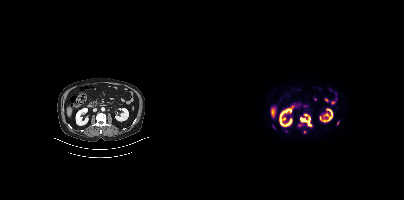
Left: CT. Right: PSMA PET, same axial level, [18F]PSMA-1007 tracer. Slice position z = -60 mm. PET matrix 200×200, 4.1 mm in-plane voxel size.
Coordinates are pixels of the whole 404×200 image, on the PET (right) panel. PSMA-avid tumor lesion bounding boxes (partial; 1 more focus not listed):
| # | x0 | y0 | x1 | y1 |
|---|---|---|---|---|
| 1 | 300 | 114 | 311 | 126 |
Small PSMA-avid focus (2 to 4 PET voxels across) near (center x, center y): (304, 132).